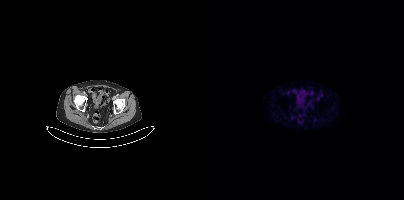
{"image_size":[404,200],"boxes_on":"pet_panel","coord_format":"x0,y0,x1,y1","psma_avid_lesions":false,"modality":"PSMA PET/CT","view":"axial","tracer":"[18F]PSMA-1007"}